Two-panel axial: CT | PSMA PET, 18F tracer. Slice 228 of 423. PET matrix 200×200, 4.1 mm in-plane voxel size.
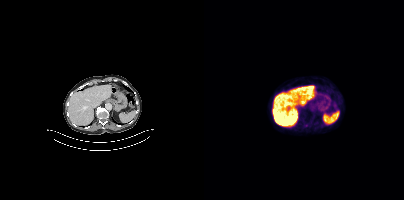
Negative for PSMA-avid disease on this slice.